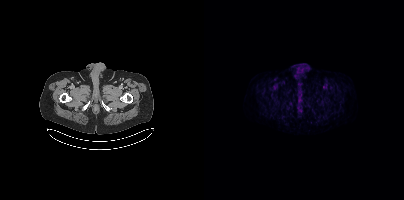
- Paired axial CT (left) and PSMA PET (right), 18F-PSMA tracer
- acquired on Siemens Biograph mCT Flow 20
Findings: No PSMA-avid tumor lesions on this slice.